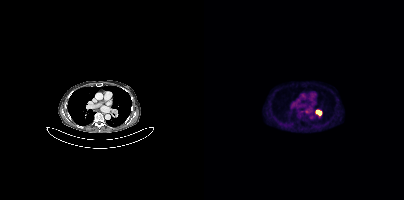
- Left: CT. Right: PSMA PET, same axial level, 18F-PSMA tracer
- acquired on Siemens Biograph mCT Flow 20
Findings: Coordinates are pixels of the whole 404×200 image, on the PET (right) panel. PSMA-avid tumor lesion bounding box (x0, y0)-(x1, y1): (315, 109)-(321, 115).